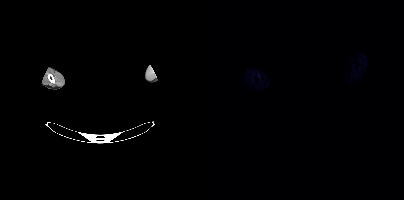
A rectangular block over the head has been blanked out for de-identification.
Negative for PSMA-avid disease on this slice.